Technique: Two-panel axial: CT | PSMA PET, 18F-PSMA tracer. acquired on Siemens Biograph mCT Flow 20. slice 425 of 450. PET matrix 200×200, 4.1 mm in-plane voxel size.
Note: The face region was removed for patient privacy by blanking a rectangle over the head.
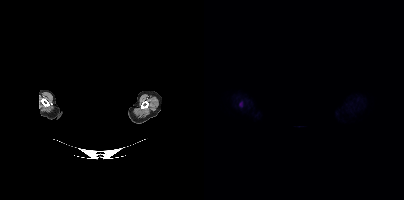
Findings: Coordinates are pixels of the whole 404×200 image, on the PET (right) panel. PSMA-avid tumor lesion bounding box (x0,y0,x1,y1): [239,102,242,107].